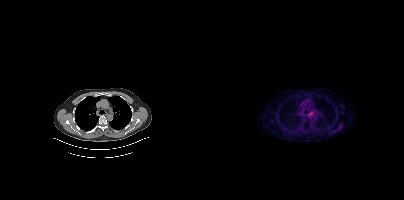
modality: PSMA PET/CT | tracer: 68Ga-PSMA | view: axial | PET matrix: 200×200
Coordinates are pixels of the whole 404×200 image, on the PET (right) panel. Small PSMA-avid focus (2 to 4 PET voxels across) near (center x, center y): (311, 113).